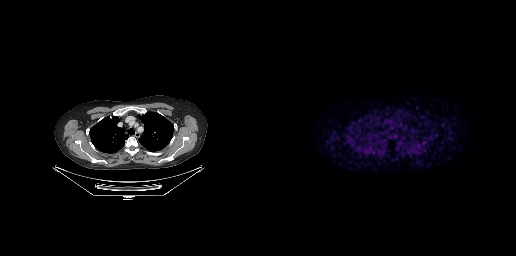
{"modality":"PSMA PET/CT","view":"axial","tracer":"[68Ga]Ga-PSMA-11","image_size":[516,256],"boxes_on":"pet_panel","coord_format":"x0,y0,x1,y1","psma_avid_lesions":false}